Paired axial CT (left) and PSMA PET (right), 18F-PSMA tracer. Acquired on GE Discovery 690.
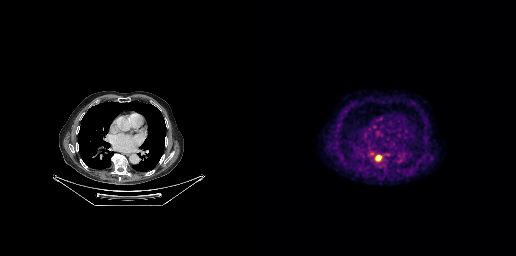
Coordinates are pixels of the whole 516×256 image, on the PET (right) panel. PSMA-avid tumor lesion bounding boxes (x0, y0)-(x1, y1): (370, 152)-(381, 161); (382, 159)-(388, 166).